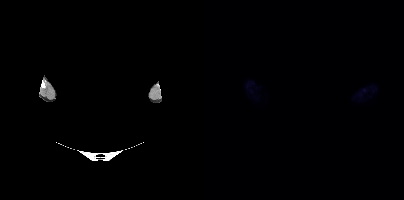
{"modality":"PSMA PET/CT","view":"axial","tracer":"18F","image_size":[404,200],"boxes_on":"pet_panel","coord_format":"x0,y0,x1,y1","psma_avid_lesions":false,"de-identification":"face masked with black rectangle"}